Left: CT. Right: PSMA PET, same axial level, 18F tracer. PET matrix 200×200, 4.1 mm in-plane voxel size.
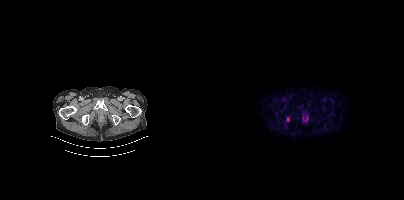
Coordinates are pixels of the whole 404×200 image, on the PET (right) panel. Small PSMA-avid focus (2 to 4 PET voxels across) near (center x, center y): (287, 118).